deidentification: head region blanked (face removed) | modality: PSMA PET/CT | tracer: 18F-PSMA | view: axial | PET matrix: 256×256
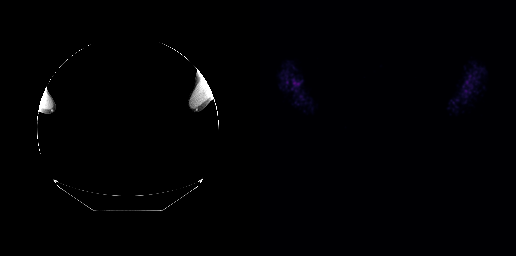
This slice has no annotated PSMA-avid lesion.